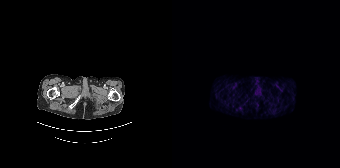
Left: CT. Right: PSMA PET, same axial level, 68Ga tracer. Acquired on Siemens Biograph 64-4R TruePoint. Slice 15 of 165. Negative for PSMA-avid disease on this slice.